- Left: CT. Right: PSMA PET, same axial level, 18F-PSMA tracer
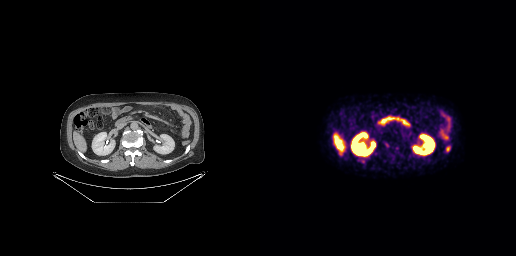
Findings: Coordinates are pixels of the whole 516×256 image, on the PET (right) panel. PSMA-avid tumor lesion bounding box (x1, y1, x2, y2): x1=446 y1=146 x2=450 y2=151. Small PSMA-avid foci (2 to 4 PET voxels across) near (center x, center y): (363, 161); (386, 144).